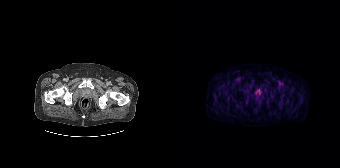
{"modality":"PSMA PET/CT","view":"axial","tracer":"[18F]PSMA-1007","image_size":[340,168],"boxes_on":"pet_panel","coord_format":"x0,y0,x1,y1","psma_avid_lesions":false}